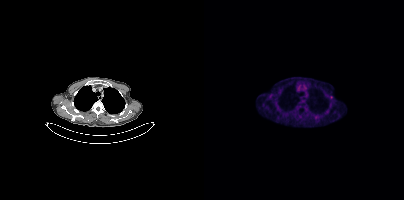
Coordinates are pixels of the whole 404×200 image, on the PET (right) panel. Small PSMA-avid foci (2 to 4 PET voxels across) near (center x, center y): (331, 97) / (269, 96).